modality: PSMA PET/CT | tracer: 18F-PSMA | view: axial | PET matrix: 200×200
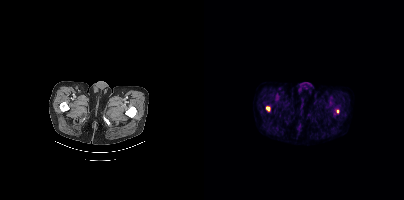
Coordinates are pixels of the whole 404×200 image, on the PET (right) panel. Small PSMA-avid foci (2 to 4 PET voxels across) near (center x, center y): (267, 108) (337, 111).